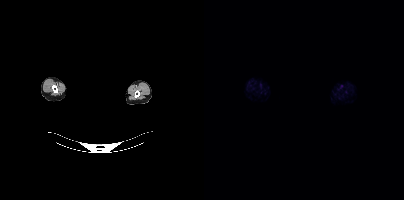
Findings: This slice has no annotated PSMA-avid lesion.
- the face region was removed for patient privacy by blanking a rectangle over the head
- Two-panel axial: CT | PSMA PET, 18F tracer
- PET matrix 200×200, 4.1 mm in-plane voxel size